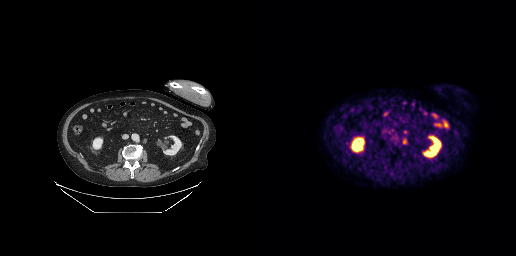
- Left: CT. Right: PSMA PET, same axial level, 18F tracer
- slice position z = -467 mm
- PET matrix 256×256, 2.7 mm in-plane voxel size
Findings: Coordinates are pixels of the whole 516×256 image, on the PET (right) panel. Small PSMA-avid focus (2 to 4 PET voxels across) near (center x, center y): (404, 141).